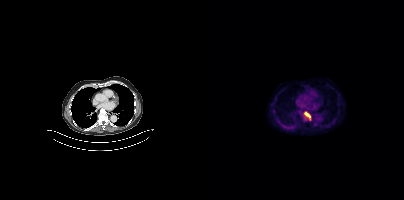
{"modality":"PSMA PET/CT","view":"axial","tracer":"[18F]PSMA-1007","image_size":[404,200],"boxes_on":"pet_panel","coord_format":"x0,y0,x1,y1","lesion_bboxes":[[304,111,310,120]]}